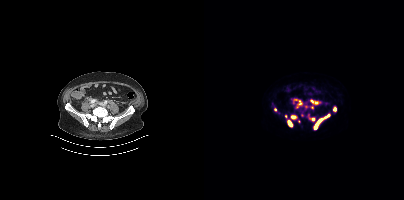
Coordinates are pixels of the whole 404×200 image, on the PET (right) panel. (showing 11 of 14 foci) PSMA-avid tumor lesion bounding boxes (x0,y0,x1,y1): [313,114,330,129]; [287,120,292,127]; [310,100,318,104]; [291,115,296,119]; [297,100,302,107]; [333,107,336,111]; [310,118,314,121]. Small PSMA-avid foci (2 to 4 PET voxels across) near (center x, center y): (296, 99); (312, 107); (285, 116); (275, 109).